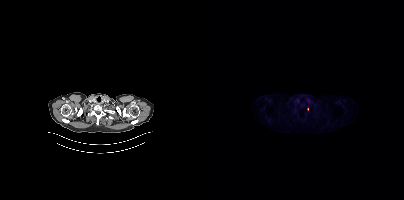
Findings: Coordinates are pixels of the whole 404×200 image, on the PET (right) panel. Small PSMA-avid focus (2 to 4 PET voxels across) near (center x, center y): (307, 109).
Technique: Paired axial CT (left) and PSMA PET (right), [18F]PSMA-1007 tracer. acquired on Siemens Biograph mCT Flow 20. slice 347 of 411.